- Two-panel axial: CT | PSMA PET, [18F]PSMA-1007 tracer
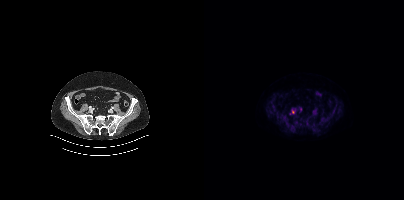
Findings: Only PSMA-avid lesion pieces thinner than 2 PET voxels on this slice (not listed).